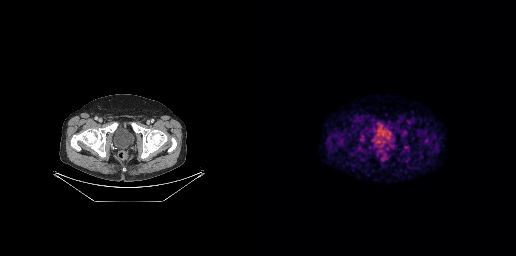
Coordinates are pixels of the whole 516×256 image, on the PET (right) panel. Small PSMA-avid focus (2 to 4 PET voxels across) near (center x, center y): (405, 147).